- a region was redacted for de-identification by setting it to black
- Two-panel axial: CT | PSMA PET, [18F]PSMA-1007 tracer
- acquired on Siemens Biograph mCT Flow 20
- slice position z = -870 mm
- PET matrix 200×200, 4.1 mm in-plane voxel size
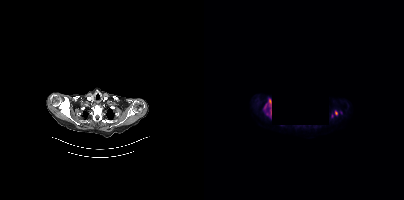
Findings: Coordinates are pixels of the whole 404×200 image, on the PET (right) panel. (showing 2 of 3 foci) PSMA-avid tumor lesion bounding boxes (x0,y0,x1,y1): [264,99,271,118] [335,111,337,115].